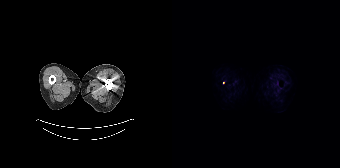
Findings: Coordinates are pixels of the whole 340×168 image, on the PET (right) panel. Small PSMA-avid focus (2 to 4 PET voxels across) near (center x, center y): (223, 82).
Technique: Paired axial CT (left) and PSMA PET (right), [18F]PSMA-1007 tracer. slice position z = -1270 mm. PET matrix 168×168, 4.1 mm in-plane voxel size.